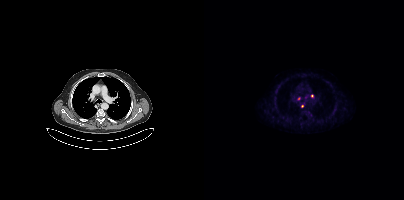
Coordinates are pixels of the whole 404×200 image, on the PET (right) panel. Small PSMA-avid foci (2 to 4 PET voxels across) near (center x, center y): (298, 98) / (311, 95).